- Paired axial CT (left) and PSMA PET (right), 18F-PSMA tracer
- acquired on Siemens Biograph mCT Flow 20
- PET matrix 200×200, 4.1 mm in-plane voxel size
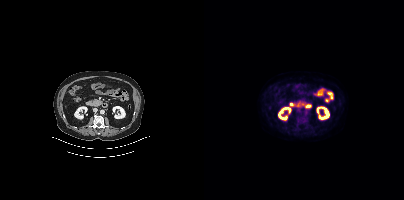
Findings: No tumor lesions annotated on this slice.